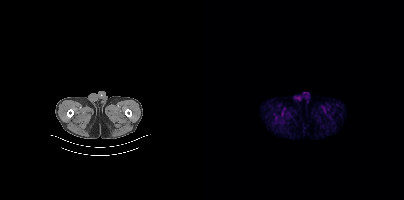
This slice has no annotated PSMA-avid lesion. Two-panel axial: CT | PSMA PET, 18F-PSMA tracer. Slice 17 of 387.